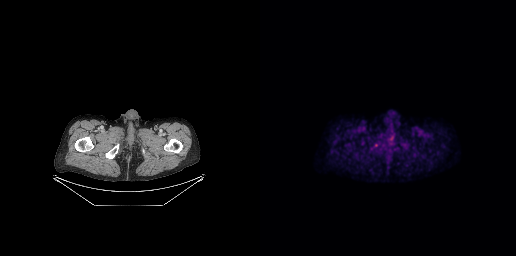
Left: CT. Right: PSMA PET, same axial level, 18F-PSMA tracer. Slice position z = -922 mm. No tumor lesions annotated on this slice.